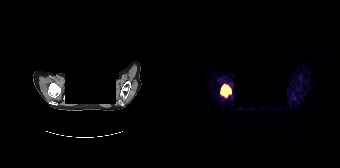
Coordinates are pixels of the whole 340×168 image, on the PET (right) panel. PSMA-avid tumor lesion bounding box (x1, y1, x2, y2): x1=221 y1=85 x2=231 y2=96. Left: CT. Right: PSMA PET, same axial level, 68Ga tracer. Slice position z = 54 mm. PET matrix 168×168, 4.1 mm in-plane voxel size. An anonymization step blacked out a rectangle over the head in this scan.